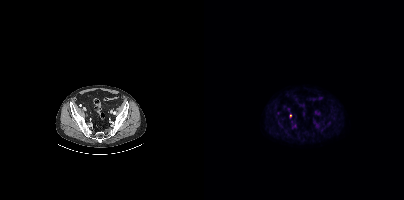
{"image_size":[404,200],"boxes_on":"pet_panel","coord_format":"x0,y0,x1,y1","lesion_bboxes":[],"small_foci_centers":[[290,115]],"modality":"PSMA PET/CT","view":"axial","tracer":"18F"}